modality: PSMA PET/CT | tracer: 18F-PSMA | view: axial
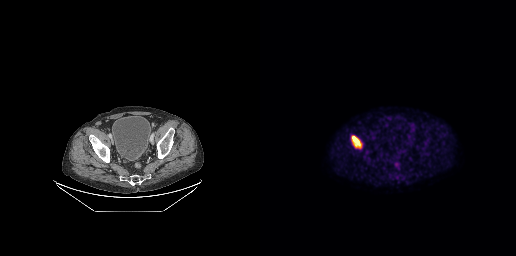
Coordinates are pixels of the whole 516×256 image, on the PET (right) panel. PSMA-avid tumor lesion bounding box (x1, y1, x2, y2): x1=353 y1=136 x2=361 y2=147.